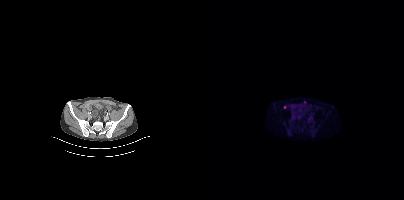
modality: PSMA PET/CT | tracer: [18F]PSMA-1007 | view: axial | PET matrix: 200×200
Coordinates are pixels of the whole 404×200 image, on the PET (right) panel. Small PSMA-avid focus (2 to 4 PET voxels across) near (center x, center y): (304, 101).